Two-panel axial: CT | PSMA PET, 68Ga tracer. Acquired on Siemens Biograph 64-4R TruePoint.
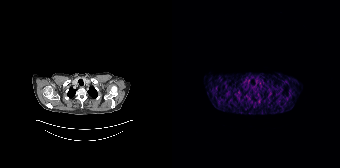
No tumor lesions annotated on this slice.